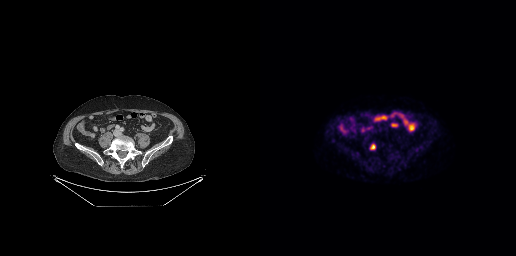
Coordinates are pixels of the whole 516×256 image, on the PET (right) panel. PSMA-avid tumor lesion bounding boxes:
| # | x0 | y0 | x1 | y1 |
|---|---|---|---|---|
| 1 | 370 | 144 | 375 | 149 |
Two-panel axial: CT | PSMA PET, [18F]PSMA-1007 tracer.